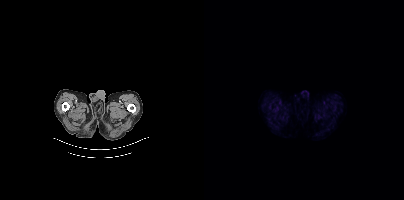
Technique: Paired axial CT (left) and PSMA PET (right), 18F-PSMA tracer. PET matrix 200×200, 4.1 mm in-plane voxel size.
Findings: This slice has no annotated PSMA-avid lesion.